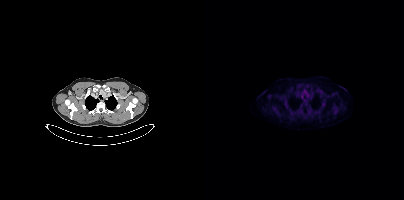
Findings: No tumor lesions annotated on this slice.
Technique: Two-panel axial: CT | PSMA PET, 18F tracer.